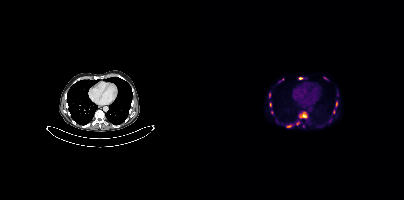
{"modality":"PSMA PET/CT","view":"axial","tracer":"18F-PSMA","image_size":[404,200],"boxes_on":"pet_panel","coord_format":"x0,y0,x1,y1","partial":true,"lesion_bboxes":[[299,111,307,118],[298,77,303,79],[287,125,291,127],[336,102,337,106],[269,93,270,97]],"small_foci_centers":[[297,123],[325,78],[270,104],[333,111],[271,112],[282,79]]}